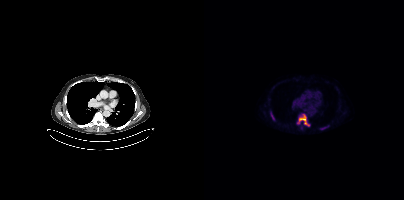
- Left: CT. Right: PSMA PET, same axial level, 18F-PSMA tracer
- slice position z = 228 mm
- PET matrix 200×200, 4.1 mm in-plane voxel size
Findings: Coordinates are pixels of the whole 404×200 image, on the PET (right) panel. PSMA-avid tumor lesion bounding boxes (x0, y0)-(x1, y1): (297, 114)-(309, 126); (319, 125)-(329, 130); (270, 112)-(274, 120).